modality: PSMA PET/CT | tracer: 18F-PSMA | view: axial | PET matrix: 200×200
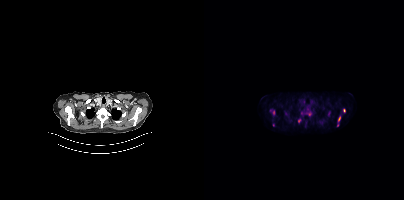
Coordinates are pixels of the whole 404×200 image, on the PET (right) panel. (showing 8 of 10 foci) PSMA-avid tumor lesion bounding boxes (x1, y1, x2, y2): x1=343 y1=108 x2=345 y2=112 | x1=338 y1=116 x2=340 y2=121. Small PSMA-avid foci (2 to 4 PET voxels across) near (center x, center y): (273, 112) | (299, 120) | (337, 125) | (328, 113) | (286, 113) | (309, 114).